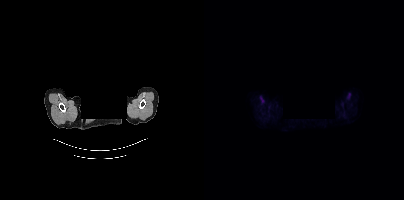
{"modality":"PSMA PET/CT","view":"axial","tracer":"18F-PSMA","image_size":[404,200],"boxes_on":"pet_panel","coord_format":"x0,y0,x1,y1","redaction":"privacy mask over head","psma_avid_lesions":false}